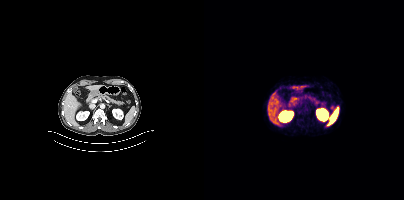
Coordinates are pixels of the whole 404×200 image, on the PET (right) panel. Small PSMA-avid focus (2 to 4 PET voxels across) near (center x, center y): (331, 107).